Technique: Two-panel axial: CT | PSMA PET, [68Ga]Ga-PSMA-11 tracer. acquired on Siemens Biograph mCT Flow 20. slice 46 of 389.
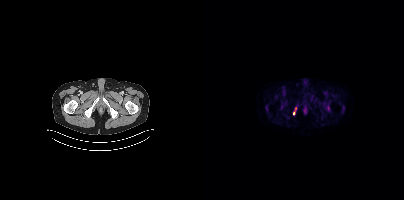
Findings: Coordinates are pixels of the whole 404×200 image, on the PET (right) panel. Small PSMA-avid foci (2 to 4 PET voxels across) near (center x, center y): (293, 113); (295, 108).